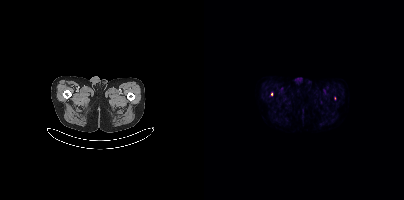
{"image_size":[404,200],"boxes_on":"pet_panel","coord_format":"x0,y0,x1,y1","partial":true,"lesion_bboxes":[],"small_foci_centers":[[271,94]],"modality":"PSMA PET/CT","view":"axial","tracer":"[18F]PSMA-1007"}